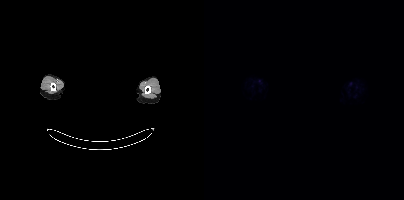
A rectangle over the head was blacked out to remove identifiable facial features.
This slice has no annotated PSMA-avid lesion.